Technique: Two-panel axial: CT | PSMA PET, [18F]PSMA-1007 tracer. acquired on Siemens Biograph mCT Flow 20. slice position z = -904 mm.
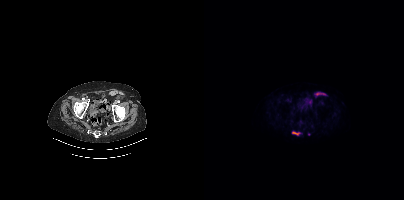
Findings: Coordinates are pixels of the whole 404×200 image, on the PET (right) panel. PSMA-avid tumor lesion bounding box (x1, y1, x2, y2): x1=292 y1=131 x2=302 y2=135. Small PSMA-avid focus (2 to 4 PET voxels across) near (center x, center y): (309, 134).